Paired axial CT (left) and PSMA PET (right), 18F-PSMA tracer. Acquired on Siemens Biograph mCT Flow 20. Slice position z = -520 mm.
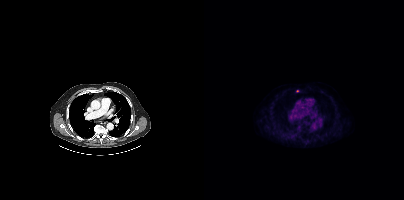
Coordinates are pixels of the whole 404×200 image, on the PET (right) panel. Small PSMA-avid focus (2 to 4 PET voxels across) near (center x, center y): (297, 90).